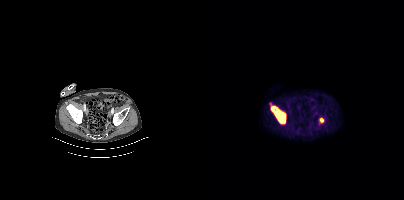
- Two-panel axial: CT | PSMA PET, 18F tracer
- slice 107 of 411
Findings: Coordinates are pixels of the whole 404×200 image, on the PET (right) panel. PSMA-avid tumor lesion bounding boxes (x0,y0,x1,y1): [270,103,286,124], [318,118,324,125].